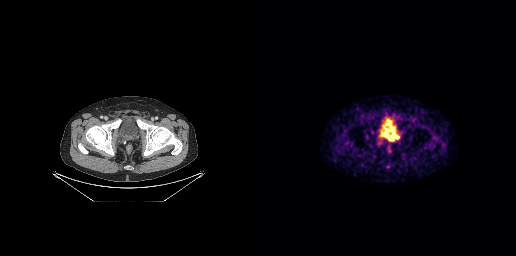
Coordinates are pixels of the whole 516×256 image, on the PET (right) panel. PSMA-avid tumor lesion bounding boxes (x0, y0)-(x1, y1): (388, 136)-(393, 140); (381, 135)-(386, 138); (395, 135)-(399, 139).